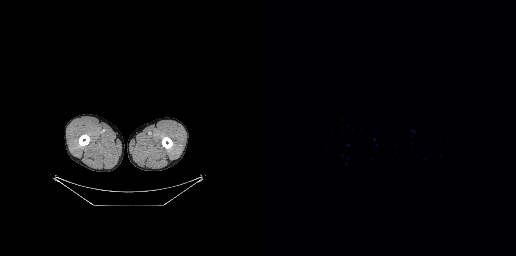
Technique: Two-panel axial: CT | PSMA PET, 68Ga-PSMA tracer. acquired on GE Discovery 690. slice position z = -1013 mm. PET matrix 256×256, 2.7 mm in-plane voxel size.
Findings: No PSMA-avid tumor lesions on this slice.